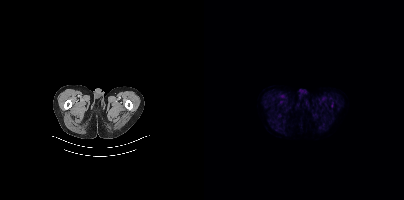
This slice has no annotated PSMA-avid lesion. Two-panel axial: CT | PSMA PET, 18F-PSMA tracer. Acquired on Siemens Biograph mCT Flow 20. PET matrix 200×200, 4.1 mm in-plane voxel size.